Technique: Left: CT. Right: PSMA PET, same axial level, 18F tracer. acquired on Siemens Biograph mCT Flow 20.
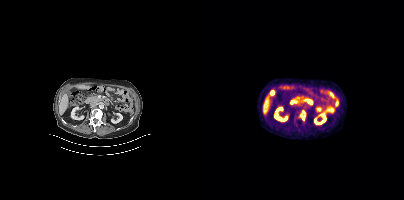
Findings: Coordinates are pixels of the whole 404×200 image, on the PET (right) panel. PSMA-avid tumor lesion bounding box (x0, y0)-(x1, y1): (300, 110)-(305, 120).